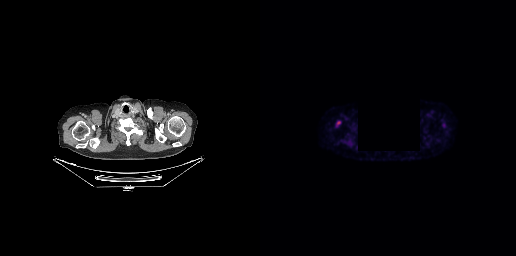
{"modality":"PSMA PET/CT","view":"axial","tracer":"[18F]PSMA-1007","image_size":[516,256],"boxes_on":"pet_panel","coord_format":"x0,y0,x1,y1","redaction":"rectangle blanked before release","lesion_bboxes":[[336,121,340,125]]}